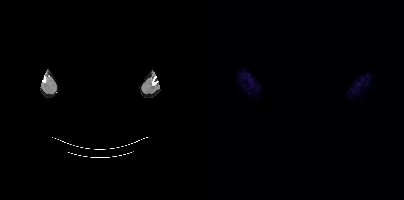
Findings: This slice has no annotated PSMA-avid lesion.
Technique: Left: CT. Right: PSMA PET, same axial level, 18F-PSMA tracer. slice 401 of 409. PET matrix 200×200, 4.1 mm in-plane voxel size.
Note: Any black rectangle over the head is a privacy mask, not anatomy.